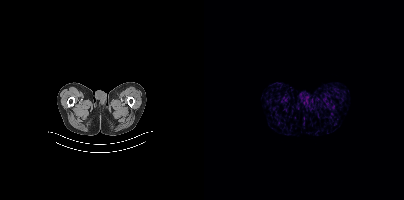
No PSMA-avid tumor lesions on this slice.